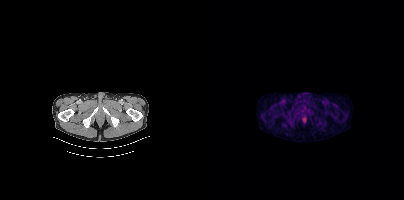
Left: CT. Right: PSMA PET, same axial level, 18F-PSMA tracer. Acquired on Siemens Biograph mCT Flow 20. Slice 46 of 448. Negative for PSMA-avid disease on this slice.